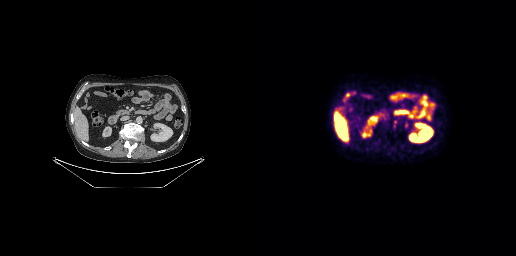
- Paired axial CT (left) and PSMA PET (right), 18F tracer
Findings: Coordinates are pixels of the whole 516×256 image, on the PET (right) panel. PSMA-avid tumor lesion bounding box (x0, y0)-(x1, y1): (393, 120)-(397, 128).